modality: PSMA PET/CT | tracer: 18F-PSMA | view: axial | PET matrix: 200×200
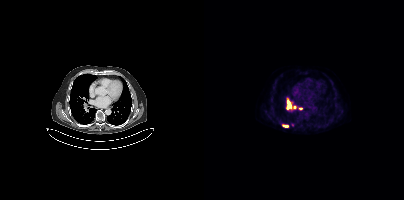
Coordinates are pixels of the whole 404×200 image, on the PET (right) panel. PSMA-avid tumor lesion bounding box (x0,y0,x1,y1): [283,125,288,127]. Small PSMA-avid foci (2 to 4 PET voxels across) near (center x, center y): (294, 107), (300, 108).